modality: PSMA PET/CT | tracer: 18F | view: axial | PET matrix: 200×200
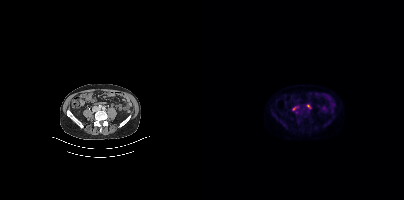
Coordinates are pixels of the whole 404×200 image, on the PET (right) panel. Small PSMA-avid focus (2 to 4 PET voxels across) near (center x, center y): (308, 105).